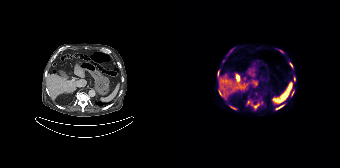
Coordinates are pixels of the whole 340×168 image, on the PET (right) panel. (showing 10 of 11 foci) PSMA-avid tumor lesion bounding boxes (x0,y0,x1,y1): [251,104,259,108]; [276,105,283,109]; [278,49,283,53]; [231,106,236,109]; [219,92,223,96]; [289,63,292,67]; [217,70,219,75]. Small PSMA-avid foci (2 to 4 PET voxels across) near (center x, center y): (293, 91); (294, 78); (248, 102).